Two-panel axial: CT | PSMA PET, 18F tracer. Slice 98 of 263.
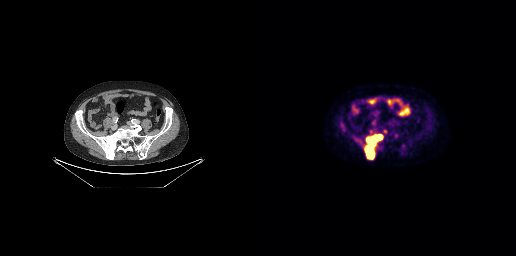
Coordinates are pixels of the whole 516×256 image, on the PET (right) panel. (showing 2 of 3 foci) PSMA-avid tumor lesion bounding box (x1, y1, x2, y2): x1=364 y1=134 x2=383 y2=159. Small PSMA-avid focus (2 to 4 PET voxels across) near (center x, center y): (385, 131).